- Two-panel axial: CT | PSMA PET, 18F tracer
- acquired on Siemens Biograph mCT Flow 20
- PET matrix 200×200, 4.1 mm in-plane voxel size
- a rectangular block over the head has been blanked out for de-identification
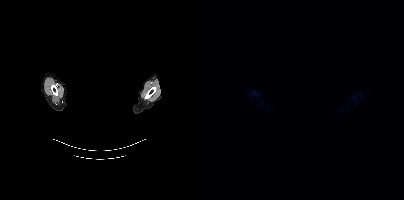
Findings: No tumor lesions annotated on this slice.